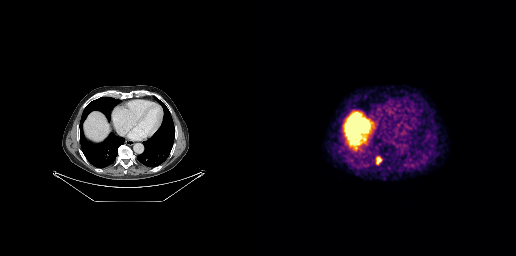
Findings: Coordinates are pixels of the whole 516×256 image, on the PET (right) panel. PSMA-avid tumor lesion bounding box (x0, y0)-(x1, y1): (376, 156)-(381, 164).
Technique: Paired axial CT (left) and PSMA PET (right), 68Ga-PSMA tracer. acquired on GE Discovery 690.